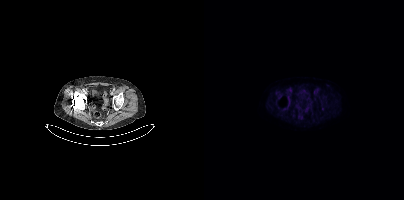
Findings: Negative for PSMA-avid disease on this slice.
- Paired axial CT (left) and PSMA PET (right), 18F-PSMA tracer
- acquired on Siemens Biograph mCT Flow 20